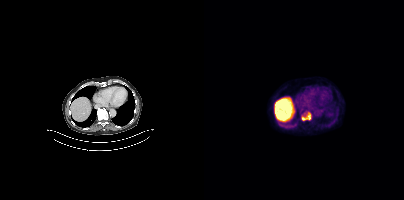
Coordinates are pixels of the whole 404×200 image, on the PET (right) panel. PSMA-avid tumor lesion bounding box (x1, y1, x2, y2): x1=301 y1=112 x2=311 y2=120.
modality: PSMA PET/CT | tracer: 18F | view: axial | PET matrix: 200×200